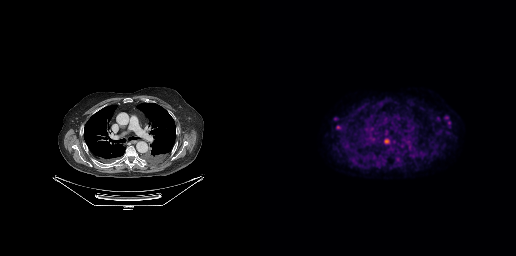
{"modality":"PSMA PET/CT","view":"axial","tracer":"18F","image_size":[516,256],"boxes_on":"pet_panel","coord_format":"x0,y0,x1,y1","lesion_bboxes":[[336,125,340,129]],"small_foci_centers":[[386,141],[449,125],[446,116],[437,118],[335,118],[372,138]]}